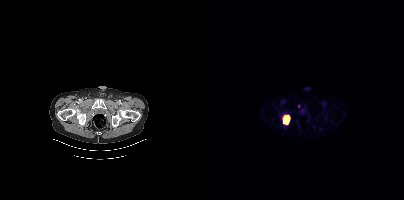
Coordinates are pixels of the whole 404×200 image, on the PET (right) panel. (showing 1 of 2 foci) PSMA-avid tumor lesion bounding box (x1, y1, x2, y2): x1=283 y1=115 x2=289 y2=123.
modality: PSMA PET/CT | tracer: 18F | view: axial | PET matrix: 200×200